- Two-panel axial: CT | PSMA PET, [18F]PSMA-1007 tracer
- PET matrix 200×200, 4.1 mm in-plane voxel size
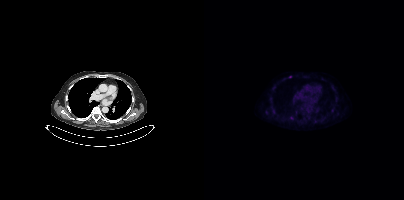
Findings: Coordinates are pixels of the whole 404×200 image, on the PET (right) panel. Small PSMA-avid focus (2 to 4 PET voxels across) near (center x, center y): (291, 117).